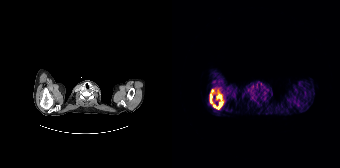
{"modality":"PSMA PET/CT","view":"axial","tracer":"68Ga-PSMA","image_size":[340,168],"boxes_on":"pet_panel","coord_format":"x0,y0,x1,y1","lesion_bboxes":[[210,89,224,109]]}